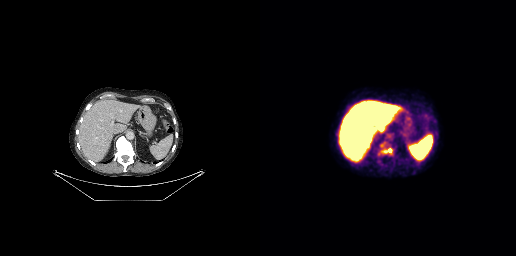
Coordinates are pixels of the whole 516×256 image, on the PET (right) panel. PSMA-avid tumor lesion bounding box (x0, y0)-(x1, y1): (383, 148)-(392, 152).